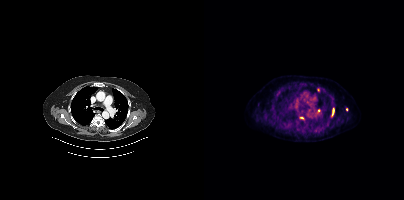
Paired axial CT (left) and PSMA PET (right), 18F tracer. Slice position z = 410 mm. Coordinates are pixels of the whole 404×200 image, on the PET (right) panel. (showing 4 of 5 foci) PSMA-avid tumor lesion bounding box (x0,y0,x1,y1): [332,108,333,115]. Small PSMA-avid foci (2 to 4 PET voxels across) near (center x, center y): (318, 89), (318, 110), (301, 117).